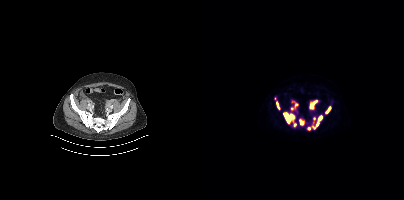
Coordinates are pixels of the whole 404×200 image, on the PET (right) panel. (showing 10 of 13 foci) PSMA-avid tumor lesion bounding boxes (x1, y1, x2, y2): x1=283 y1=112 x2=296 y2=126 | x1=312 y1=115 x2=322 y2=129 | x1=309 y1=100 x2=317 y2=109 | x1=299 y1=119 x2=304 y2=125 | x1=325 y1=106 x2=331 y2=113 | x1=276 y1=101 x2=279 y2=109 | x1=295 y1=103 x2=298 y2=108. Small PSMA-avid foci (2 to 4 PET voxels across) near (center x, center y): (308, 128) | (314, 118) | (292, 108).